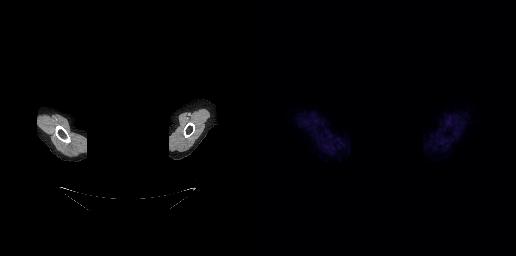
Technique: Paired axial CT (left) and PSMA PET (right), [18F]PSMA-1007 tracer. acquired on GE Discovery 690.
Note: The head region is masked for de-identification.
Findings: This slice has no annotated PSMA-avid lesion.